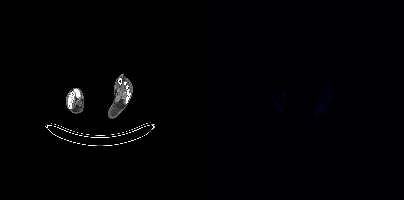
{"modality":"PSMA PET/CT","view":"axial","tracer":"18F","image_size":[404,200],"boxes_on":"pet_panel","coord_format":"x0,y0,x1,y1","psma_avid_lesions":false}